Two-panel axial: CT | PSMA PET, [18F]PSMA-1007 tracer.
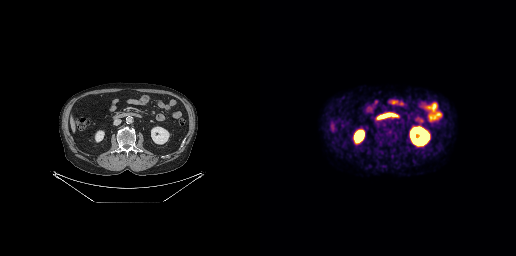
No tumor lesions annotated on this slice.